modality: PSMA PET/CT | tracer: [18F]PSMA-1007 | view: axial | PET matrix: 200×200
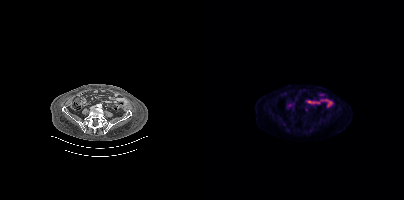
Coordinates are pixels of the whole 404×200 image, on the PET (right) panel. Small PSMA-avid focus (2 to 4 PET voxels across) near (center x, center y): (306, 109).